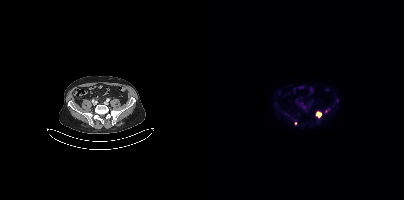
Coordinates are pixels of the whole 404×200 image, on the PET (right) panel. (showing 5 of 8 foci) PSMA-avid tumor lesion bounding box (x1, y1, x2, y2): x1=317 y1=112 x2=321 y2=117. Small PSMA-avid foci (2 to 4 PET voxels across) near (center x, center y): (296, 101); (329, 109); (295, 123); (325, 111).
modality: PSMA PET/CT | tracer: 18F-PSMA | view: axial